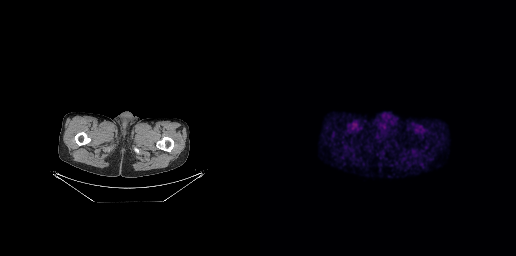
{"modality":"PSMA PET/CT","view":"axial","tracer":"68Ga-PSMA","image_size":[516,256],"boxes_on":"pet_panel","coord_format":"x0,y0,x1,y1","psma_avid_lesions":false}